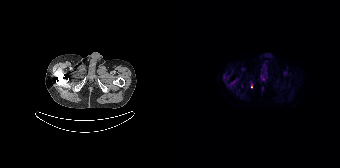
Coordinates are pixels of the whole 340×168 image, on the PET (right) panel. PSMA-avid tumor lesion bounding box (x0,y0,x1,y1): [251,84,253,88].